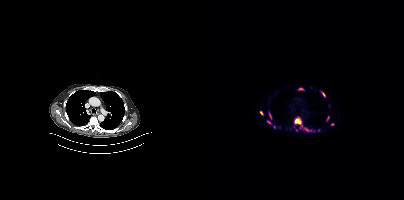
- Paired axial CT (left) and PSMA PET (right), 18F-PSMA tracer
- PET matrix 200×200, 4.1 mm in-plane voxel size
Findings: Coordinates are pixels of the whole 404×200 image, on the PET (right) panel. (showing 11 of 14 foci) PSMA-avid tumor lesion bounding boxes (x0,y0,x1,y1): [294,117,302,128] [320,91,325,97] [269,112,271,118] [299,88,303,89] [327,116,329,120] [304,128,308,130]. Small PSMA-avid foci (2 to 4 PET voxels across) near (center x, center y): (261, 112) (332, 124) (268, 122) (296, 130) (318, 130).